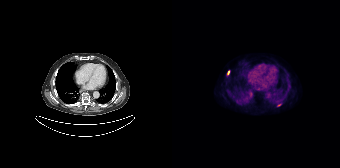
Coordinates are pixels of the whole 340×168 image, on the PET (right) panel. PSMA-avid tumor lesion bounding box (x0, y0)-(x1, y1): (227, 70)-(229, 75). Small PSMA-avid focus (2 to 4 PET voxels across) near (center x, center y): (279, 104).